Technique: Paired axial CT (left) and PSMA PET (right), [68Ga]Ga-PSMA-11 tracer.
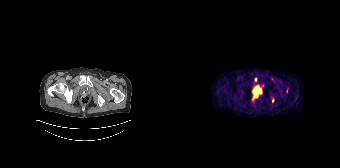
Findings: Coordinates are pixels of the whole 340×168 image, on the PET (right) panel. Small PSMA-avid foci (2 to 4 PET voxels across) near (center x, center y): (255, 79) | (286, 90) | (272, 100) | (272, 78).